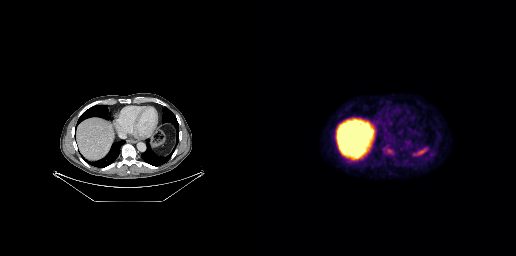
Coordinates are pixels of the whole 516×256 image, on the PET (right) panel. PSMA-avid tumor lesion bounding box (x0, y0)-(x1, y1): (387, 148)-(392, 153).